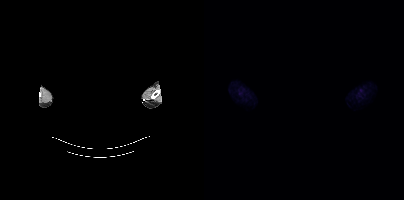
deidentification: facial region redacted | modality: PSMA PET/CT | tracer: [18F]PSMA-1007 | view: axial | PET matrix: 200×200
No tumor lesions annotated on this slice.